- Two-panel axial: CT | PSMA PET, 18F tracer
- PET matrix 256×256, 2.7 mm in-plane voxel size
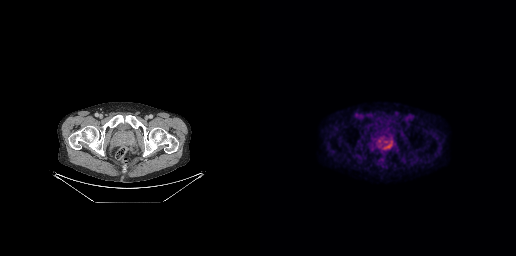
Findings: Coordinates are pixels of the whole 516×256 image, on the PET (right) panel. PSMA-avid tumor lesion bounding box (x1, y1, x2, y2): x1=386 y1=141 x2=392 y2=147.